- Paired axial CT (left) and PSMA PET (right), 68Ga tracer
- acquired on GE Discovery 690
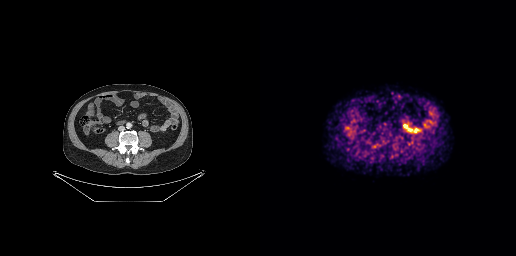
Findings: This slice has no annotated PSMA-avid lesion.